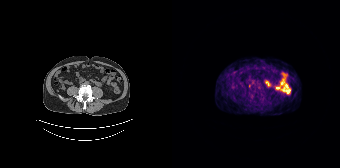
{"modality":"PSMA PET/CT","view":"axial","tracer":"68Ga","image_size":[340,168],"boxes_on":"pet_panel","coord_format":"x0,y0,x1,y1","psma_avid_lesions":false}